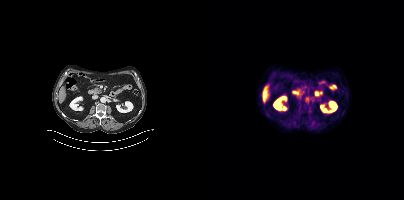
No tumor lesions annotated on this slice.